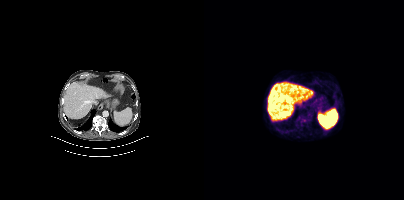
Technique: Paired axial CT (left) and PSMA PET (right), 18F-PSMA tracer. acquired on Siemens Biograph mCT Flow 20. slice 218 of 427. PET matrix 200×200, 4.1 mm in-plane voxel size.
Findings: Negative for PSMA-avid disease on this slice.